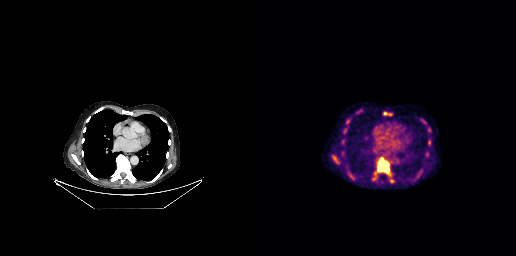
Two-panel axial: CT | PSMA PET, 18F tracer.
Coordinates are pixels of the whole 516×256 image, on the PET (right) panel. PSMA-avid tumor lesion bounding boxes:
| # | x0 | y0 | x1 | y1 |
|---|---|---|---|---|
| 1 | 377 | 157 | 389 | 173 |
| 2 | 388 | 176 | 394 | 183 |
| 3 | 332 | 155 | 339 | 163 |
| 4 | 384 | 112 | 391 | 115 |
| 5 | 356 | 109 | 362 | 114 |
| 6 | 346 | 119 | 350 | 122 |
Small PSMA-avid foci (2 to 4 PET voxels across) near (center x, center y): (429, 129); (345, 130); (342, 141).